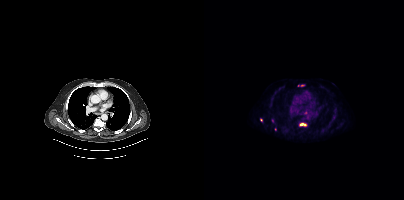
Coordinates are pixels of the whole 404×200 image, on the PET (right) panel. (showing 5 of 7 foci) PSMA-avid tumor lesion bounding box (x0, y0)-(x1, y1): (299, 123)-(306, 126). Small PSMA-avid foci (2 to 4 PET voxels across) near (center x, center y): (305, 112); (275, 129); (333, 117); (261, 119).